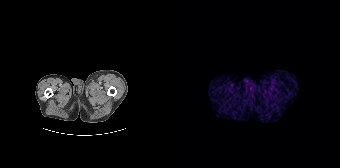
Findings: This slice has no annotated PSMA-avid lesion.
Technique: Paired axial CT (left) and PSMA PET (right), 68Ga-PSMA tracer.